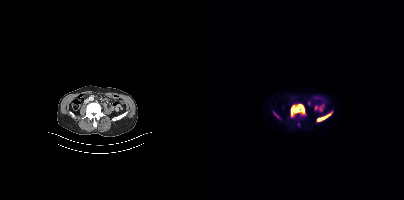
Left: CT. Right: PSMA PET, same axial level, 18F-PSMA tracer. Acquired on Siemens Biograph mCT Flow 20. PET matrix 200×200, 4.1 mm in-plane voxel size.
Coordinates are pixels of the whole 404×200 image, on the PET (right) panel. PSMA-avid tumor lesion bounding boxes:
| # | x0 | y0 | x1 | y1 |
|---|---|---|---|---|
| 1 | 290 | 103 | 305 | 117 |
| 2 | 317 | 114 | 330 | 121 |